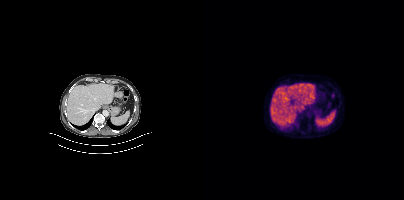
This slice has no annotated PSMA-avid lesion.